Paired axial CT (left) and PSMA PET (right), 18F tracer. Acquired on Siemens Biograph mCT Flow 20. Slice 377 of 381. PET matrix 200×200, 4.1 mm in-plane voxel size. Head region blanked for anonymization (face removed).
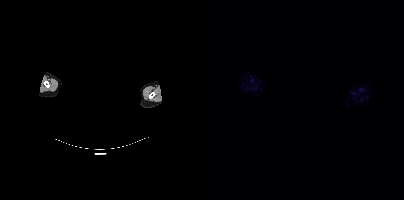
This slice has no annotated PSMA-avid lesion.